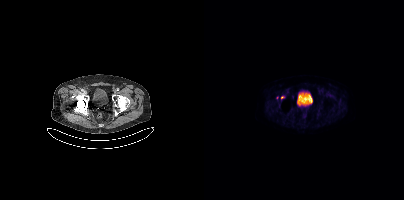
Two-panel axial: CT | PSMA PET, 18F tracer. Slice 71 of 419. Only PSMA-avid lesion pieces thinner than 2 PET voxels on this slice (not listed).